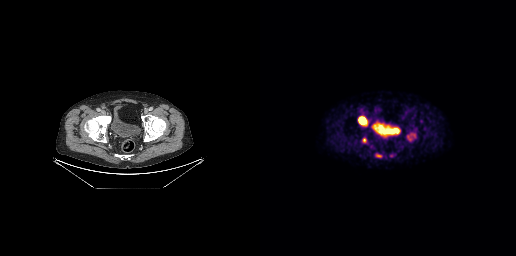
- Paired axial CT (left) and PSMA PET (right), 18F tracer
- slice position z = -616 mm
Findings: Coordinates are pixels of the whole 516×256 image, on the PET (right) panel. PSMA-avid tumor lesion bounding boxes (x0,y0,x1,y1): [358,116,367,125], [407,133,416,141]. Small PSMA-avid foci (2 to 4 PET voxels across) near (center x, center y): (364, 139), (378, 155).